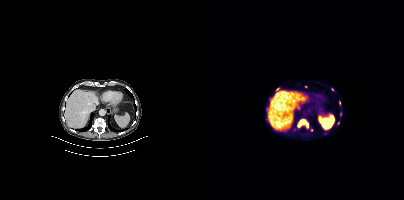
Coordinates are pixels of the whole 404×200 image, on the PET (right) panel. (showing 8 of 10 foci) PSMA-avid tumor lesion bounding boxes (x0, y0)-(x1, y1): (298, 119)-(308, 128) | (266, 108)-(268, 112). Small PSMA-avid foci (2 to 4 PET voxels across) near (center x, center y): (340, 114) | (305, 86) | (277, 89) | (338, 122) | (339, 102) | (332, 89).